Paired axial CT (left) and PSMA PET (right), [18F]PSMA-1007 tracer. Slice 212 of 423. PET matrix 200×200, 4.1 mm in-plane voxel size.
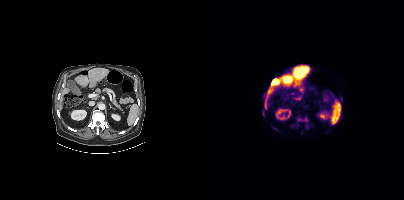
Coordinates are pixels of the whole 404×200 image, on the PET (right) panel. (showing 5 of 6 foci) PSMA-avid tumor lesion bounding boxes (x1, y1, x2, y2): x1=296 y1=116 x2=308 y2=128; x1=295 y1=97 x2=300 y2=99. Small PSMA-avid foci (2 to 4 PET voxels across) near (center x, center y): (293, 125); (297, 125); (301, 132).